modality: PSMA PET/CT | tracer: [18F]PSMA-1007 | view: axial | redaction: rectangular block over head set to black
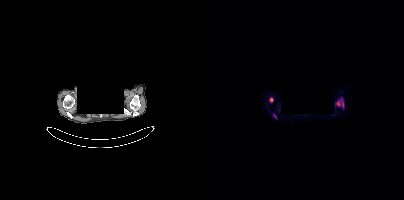
Coordinates are pixels of the whole 404×200 image, on the PET (right) panel. PSMA-avid tumor lesion bounding boxes (x0,y0,x1,y1): [335,98,343,107] [273,114,276,118]. Small PSMA-avid focus (2 to 4 PET voxels across) near (center x, center y): (271, 99).